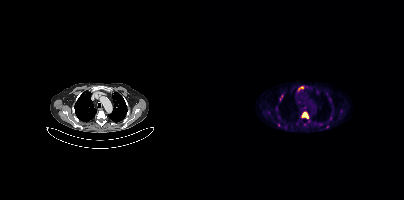
Paired axial CT (left) and PSMA PET (right), [18F]PSMA-1007 tracer. Acquired on Siemens Biograph mCT Flow 20. Slice position z = 224 mm.
Coordinates are pixels of the whole 404×200 image, on the PET (right) panel. PSMA-avid tumor lesion bounding boxes (partial; 2 more foci not listed):
| # | x0 | y0 | x1 | y1 |
|---|---|---|---|---|
| 1 | 301 | 112 | 308 | 118 |
| 2 | 299 | 87 | 303 | 89 |